Two-panel axial: CT | PSMA PET, [18F]PSMA-1007 tracer. Slice position z = -664 mm.
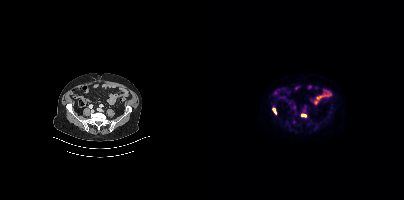
Coordinates are pixels of the whole 404×200 image, on the PET (right) panel. PSMA-avid tumor lesion bounding boxes (x0, y0)-(x1, y1): (301, 114)-(306, 117) | (273, 108)-(276, 113).